Left: CT. Right: PSMA PET, same axial level, [18F]PSMA-1007 tracer. Acquired on GE Discovery 690.
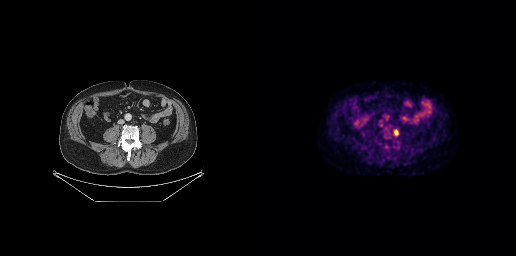
Coordinates are pixels of the whole 516×256 image, on the PET (right) panel. Small PSMA-avid focus (2 to 4 PET voxels across) near (center x, center y): (396, 132).